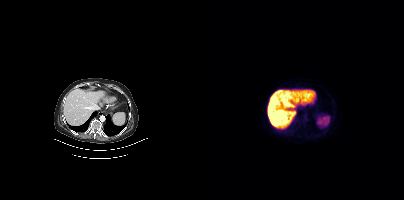
{"modality":"PSMA PET/CT","view":"axial","tracer":"18F-PSMA","image_size":[404,200],"boxes_on":"pet_panel","coord_format":"x0,y0,x1,y1","psma_avid_lesions":false}